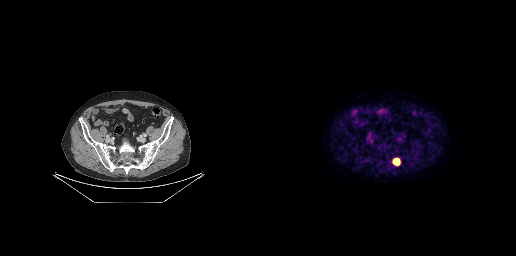
modality: PSMA PET/CT | tracer: 18F-PSMA | view: axial | PET matrix: 256×256
Coordinates are pixels of the whole 516×256 image, on the PET (right) panel. PSMA-avid tumor lesion bounding box (x1, y1, x2, y2): x1=393 y1=159 x2=399 y2=164.